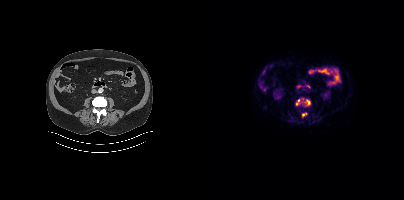
Left: CT. Right: PSMA PET, same axial level, 18F-PSMA tracer. Slice position z = -640 mm. PET matrix 200×200, 4.1 mm in-plane voxel size.
Coordinates are pixels of the whole 404×200 image, on the PET (right) panel. PSMA-avid tumor lesion bounding boxes:
| # | x0 | y0 | x1 | y1 |
|---|---|---|---|---|
| 1 | 295 | 98 | 310 | 106 |
| 2 | 302 | 113 | 306 | 116 |